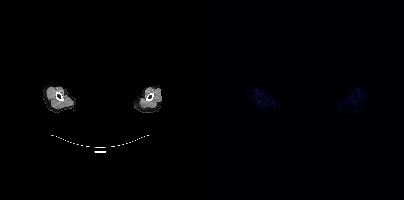
No tumor lesions annotated on this slice.
An anonymization step blacked out a rectangle over the head in this scan.